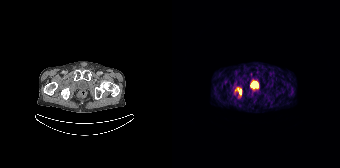
Paired axial CT (left) and PSMA PET (right), [68Ga]Ga-PSMA-11 tracer. Acquired on Siemens Biograph 64-4R TruePoint. Slice 44 of 195. PET matrix 168×168, 4.1 mm in-plane voxel size. Coordinates are pixels of the whole 340×168 image, on the PET (right) panel. PSMA-avid tumor lesion bounding box (x0,y0,x1,y1): [235,87,241,95].